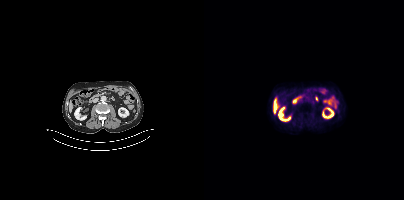
No tumor lesions annotated on this slice.
modality: PSMA PET/CT | tracer: [18F]PSMA-1007 | view: axial